Two-panel axial: CT | PSMA PET, 68Ga tracer. Acquired on Siemens Biograph 64-4R TruePoint.
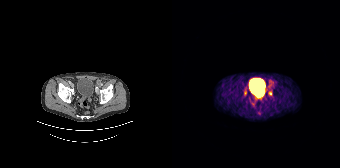
Coordinates are pixels of the whole 340×168 image, on the PET (right) panel. PSMA-avid tumor lesion bounding boxes (partial; 1 more focus not listed):
| # | x0 | y0 | x1 | y1 |
|---|---|---|---|---|
| 1 | 244 | 89 | 246 | 95 |
Small PSMA-avid focus (2 to 4 PET voxels across) near (center x, center y): (270, 93).